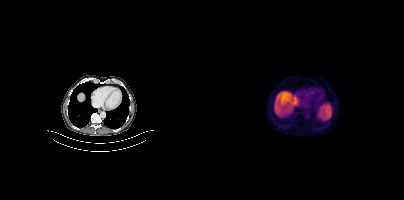
This slice has no annotated PSMA-avid lesion.